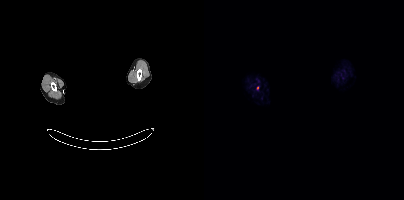
{"modality":"PSMA PET/CT","view":"axial","tracer":"[18F]PSMA-1007","image_size":[404,200],"boxes_on":"pet_panel","coord_format":"x0,y0,x1,y1","de-identification":"head region blacked out before release","lesion_bboxes":[],"small_foci_centers":[[257,88]]}